Two-panel axial: CT | PSMA PET, 18F tracer.
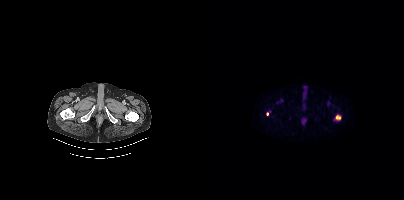
Coordinates are pixels of the whole 404×200 image, on the PET (right) panel. PSMA-avid tumor lesion bounding boxes:
| # | x0 | y0 | x1 | y1 |
|---|---|---|---|---|
| 1 | 335 | 114 | 341 | 120 |
Small PSMA-avid foci (2 to 4 PET voxels across) near (center x, center y): (267, 114); (282, 99).